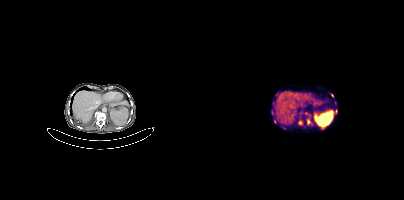
Findings: Coordinates are pixels of the whole 404×200 image, on the PET (right) panel. (showing 6 of 8 foci) PSMA-avid tumor lesion bounding box (x1, y1, x2, y2): x1=307 y1=114 x2=310 y2=124. Small PSMA-avid foci (2 to 4 PET voxels across) near (center x, center y): (300, 122); (335, 111); (275, 121); (332, 95); (271, 111).
- Left: CT. Right: PSMA PET, same axial level, 68Ga tracer
- acquired on Siemens Biograph mCT Flow 20
- PET matrix 200×200, 4.1 mm in-plane voxel size